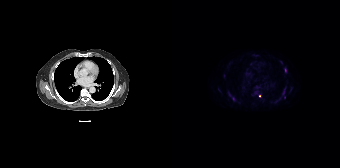
{"image_size":[340,168],"boxes_on":"pet_panel","coord_format":"x0,y0,x1,y1","partial":true,"lesion_bboxes":[],"small_foci_centers":[[233,98],[224,75],[259,95]],"modality":"PSMA PET/CT","view":"axial","tracer":"[18F]PSMA-1007"}